- Left: CT. Right: PSMA PET, same axial level, 18F-PSMA tracer
- slice 289 of 389
- PET matrix 200×200, 4.1 mm in-plane voxel size
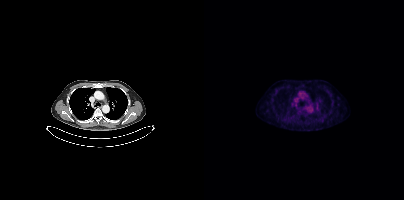
Findings: Coordinates are pixels of the whole 404×200 image, on the PET (right) panel. Small PSMA-avid focus (2 to 4 PET voxels across) near (center x, center y): (322, 120).